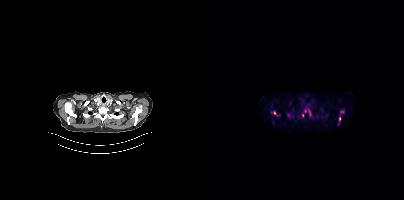
Coordinates are pixels of the whole 404×200 image, on the PET (right) panel. (showing 7 of 8 foci) PSMA-avid tumor lesion bounding boxes (x0, y0)-(x1, y1): (287, 113)-(292, 118) | (340, 110)-(344, 114) | (309, 111)-(310, 115). Small PSMA-avid foci (2 to 4 PET voxels across) near (center x, center y): (305, 110) | (274, 112) | (339, 118) | (302, 115). Two-panel axial: CT | PSMA PET, 18F tracer. PET matrix 200×200, 4.1 mm in-plane voxel size.